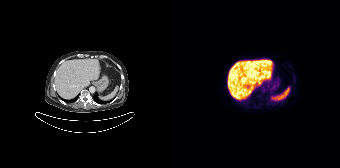
No tumor lesions annotated on this slice.